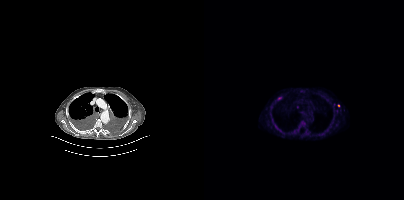
{"modality":"PSMA PET/CT","view":"axial","tracer":"18F-PSMA","image_size":[404,200],"boxes_on":"pet_panel","coord_format":"x0,y0,x1,y1","lesion_bboxes":[[275,125,281,131]],"small_foci_centers":[[279,98],[297,107],[338,105]]}